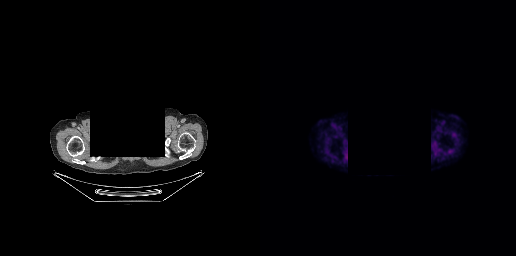
Head region blanked for anonymization (face removed).
No PSMA-avid tumor lesions on this slice.